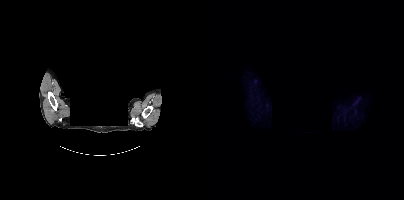
Two-panel axial: CT | PSMA PET, 18F tracer. Slice 377 of 435. PET matrix 200×200, 4.1 mm in-plane voxel size. Head region blanked for anonymization (face removed). No tumor lesions annotated on this slice.